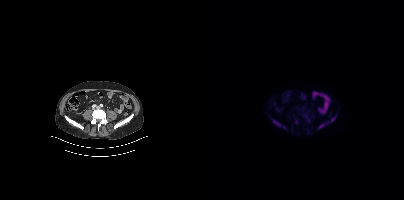
Technique: Left: CT. Right: PSMA PET, same axial level, [18F]PSMA-1007 tracer. acquired on Siemens Biograph mCT Flow 20. slice 151 of 427.
Findings: Coordinates are pixels of the whole 404×200 image, on the PET (right) panel. (showing 5 of 6 foci) PSMA-avid tumor lesion bounding boxes (x0, y0)-(x1, y1): (273, 120)-(280, 126) | (330, 115)-(336, 122) | (318, 124)-(324, 128). Small PSMA-avid foci (2 to 4 PET voxels across) near (center x, center y): (283, 127) | (327, 122).